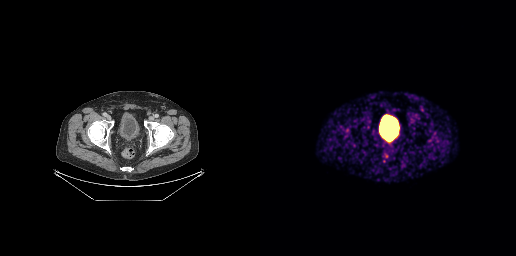
Negative for PSMA-avid disease on this slice.
modality: PSMA PET/CT | tracer: 68Ga-PSMA | view: axial | PET matrix: 256×256